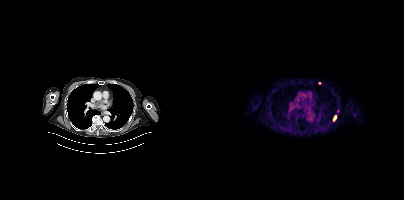
{"modality":"PSMA PET/CT","view":"axial","tracer":"[18F]PSMA-1007","image_size":[404,200],"boxes_on":"pet_panel","coord_format":"x0,y0,x1,y1","lesion_bboxes":[[333,116,336,120]],"small_foci_centers":[[319,82]]}